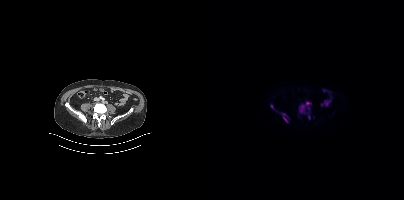
Paired axial CT (left) and PSMA PET (right), 18F tracer. Acquired on Siemens Biograph mCT Flow 20. PET matrix 200×200, 4.1 mm in-plane voxel size.
Coordinates are pixels of the whole 404×200 image, on the PET (right) panel. PSMA-avid tumor lesion bounding boxes:
| # | x0 | y0 | x1 | y1 |
|---|---|---|---|---|
| 1 | 299 | 101 | 310 | 113 |
| 2 | 281 | 112 | 288 | 122 |
| 3 | 270 | 104 | 274 | 109 |
| 4 | 308 | 114 | 310 | 119 |